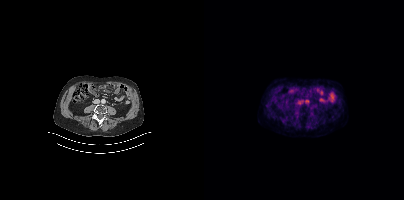
Technique: Paired axial CT (left) and PSMA PET (right), 18F tracer.
Findings: Negative for PSMA-avid disease on this slice.